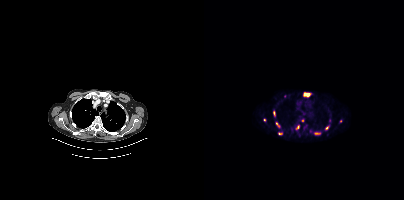
Coordinates are pixels of the whole 404×200 image, on the PET (right) panel. (showing 10 of 11 foci) PSMA-avid tumor lesion bounding boxes (x1, y1, x2, y2): x1=304 y1=93 x2=309 y2=96 / x1=314 y1=133 x2=320 y2=134 / x1=296 y1=125 x2=299 y2=129 / x1=273 y1=111 x2=275 y2=115 / x1=276 y1=122 x2=279 y2=127 / x1=278 y1=133 x2=282 y2=134. Small PSMA-avid foci (2 to 4 PET voxels across) near (center x, center y): (327, 127) / (264, 120) / (302, 120) / (340, 120).
modality: PSMA PET/CT | tracer: [68Ga]Ga-PSMA-11 | view: axial